modality: PSMA PET/CT | tracer: 18F | view: axial | PET matrix: 200×200
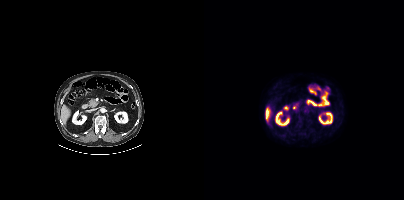
Negative for PSMA-avid disease on this slice.